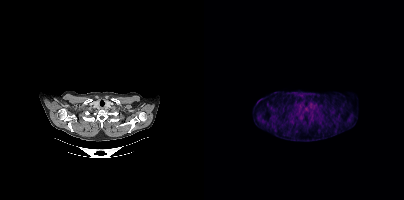
Findings: This slice has no annotated PSMA-avid lesion.
Technique: Paired axial CT (left) and PSMA PET (right), 18F tracer. slice 330 of 397. PET matrix 200×200, 4.1 mm in-plane voxel size.